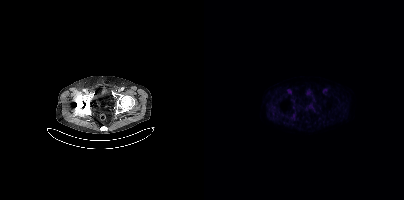
Negative for PSMA-avid disease on this slice. Left: CT. Right: PSMA PET, same axial level, [18F]PSMA-1007 tracer. Acquired on Siemens Biograph mCT Flow 20.